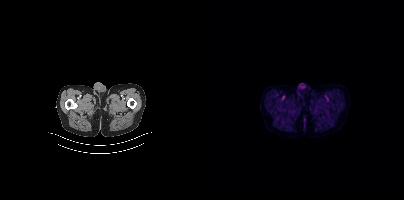
{"modality":"PSMA PET/CT","view":"axial","tracer":"18F","image_size":[404,200],"boxes_on":"pet_panel","coord_format":"x0,y0,x1,y1","psma_avid_lesions":false}